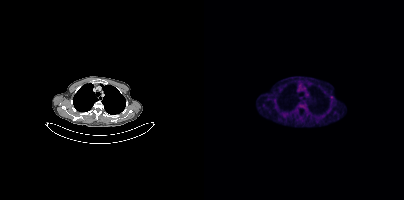
- Left: CT. Right: PSMA PET, same axial level, [18F]PSMA-1007 tracer
- PET matrix 200×200, 4.1 mm in-plane voxel size
Findings: Coordinates are pixels of the whole 404×200 image, on the PET (right) panel. Small PSMA-avid focus (2 to 4 PET voxels across) near (center x, center y): (331, 97).